Two-panel axial: CT | PSMA PET, 18F-PSMA tracer. Slice position z = -1717 mm. PET matrix 200×200, 4.1 mm in-plane voxel size.
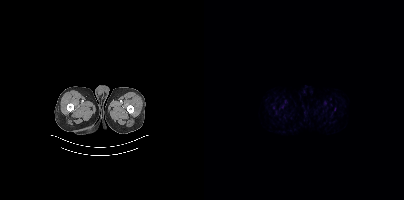
Negative for PSMA-avid disease on this slice.